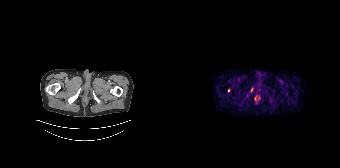
modality: PSMA PET/CT | tracer: [68Ga]Ga-PSMA-11 | view: axial | PET matrix: 168×168
Coordinates are pixels of the whole 340×168 image, on the PET (right) panel. Small PSMA-avid foci (2 to 4 PET voxels across) near (center x, center y): (252, 89) (228, 90).